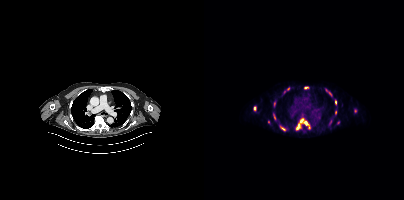
- Two-panel axial: CT | PSMA PET, 18F tracer
- acquired on Siemens Biograph mCT Flow 20
- PET matrix 200×200, 4.1 mm in-plane voxel size
Findings: Coordinates are pixels of the whole 404×200 image, on the PET (right) panel. (showing 13 of 16 foci) PSMA-avid tumor lesion bounding boxes (x0, y0)-(x1, y1): (296, 118)-(310, 129) / (280, 126)-(285, 130) / (304, 86)-(308, 89) / (335, 100)-(336, 104) / (274, 115)-(275, 119). Small PSMA-avid foci (2 to 4 PET voxels across) near (center x, center y): (288, 88) / (335, 112) / (330, 94) / (254, 108) / (355, 111) / (284, 91) / (326, 90) / (338, 122).